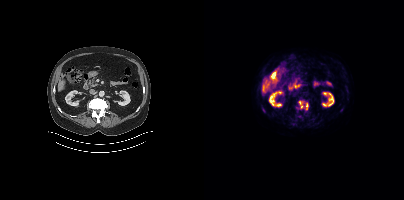
Technique: Paired axial CT (left) and PSMA PET (right), [18F]PSMA-1007 tracer. acquired on Siemens Biograph mCT Flow 20. slice position z = -582 mm. PET matrix 200×200, 4.1 mm in-plane voxel size.
Findings: Coordinates are pixels of the whole 404×200 image, on the PET (right) panel. PSMA-avid tumor lesion bounding boxes (x0,y0,x1,y1): [298,101,303,108] [305,102,308,109].